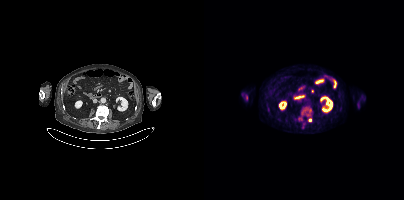
Paired axial CT (left) and PSMA PET (right), 18F-PSMA tracer. Acquired on Siemens Biograph mCT Flow 20. Slice 185 of 401. Coordinates are pixels of the whole 404×200 image, on the PET (right) panel. (showing 2 of 3 foci) PSMA-avid tumor lesion bounding boxes (x0, y0)-(x1, y1): (301, 109)-(312, 122) / (298, 117)-(302, 120).